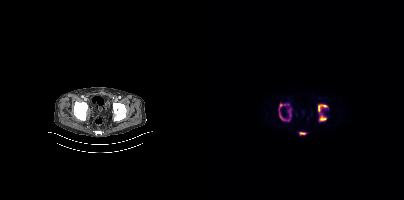
{"modality":"PSMA PET/CT","view":"axial","tracer":"18F","image_size":[404,200],"boxes_on":"pet_panel","coord_format":"x0,y0,x1,y1","lesion_bboxes":[[318,104,327,121],[278,103,289,120],[299,132,305,134],[288,109,290,116]]}